Left: CT. Right: PSMA PET, same axial level, 18F-PSMA tracer. PET matrix 200×200, 4.1 mm in-plane voxel size.
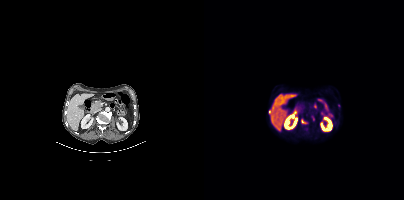
Coordinates are pixels of the whole 404×200 image, on the PET (right) panel. (showing 2 of 5 foci) Small PSMA-avid foci (2 to 4 PET voxels across) near (center x, center y): (339, 105) (302, 119).